A rectangle over the head was blacked out to remove identifiable facial features.
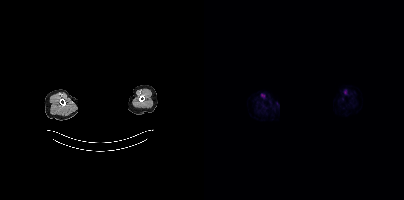
Negative for PSMA-avid disease on this slice.